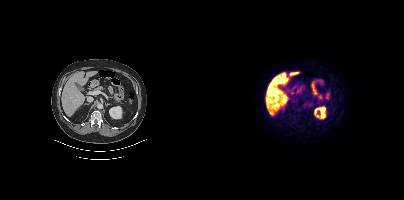
No tumor lesions annotated on this slice.